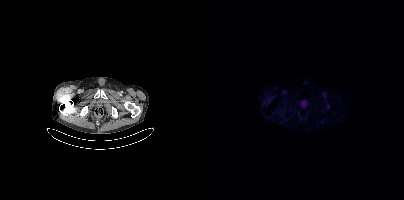
Two-panel axial: CT | PSMA PET, 18F tracer. Acquired on Siemens Biograph mCT Flow 20. No PSMA-avid tumor lesions on this slice.